modality: PSMA PET/CT | tracer: [68Ga]Ga-PSMA-11 | view: axial | PET matrix: 200×200
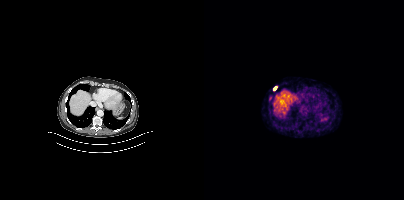
Coordinates are pixels of the whole 404×200 image, on the PET (right) panel. Small PSMA-avid focus (2 to 4 PET voxels across) near (center x, center y): (275, 88).